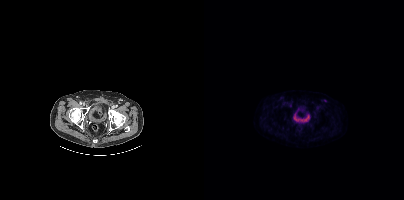
No tumor lesions annotated on this slice.